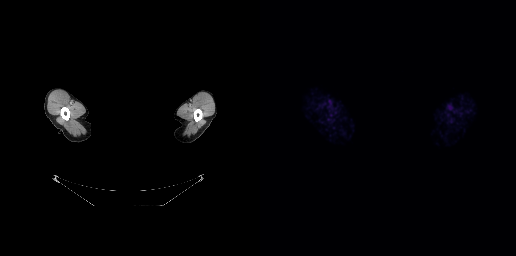
{"modality":"PSMA PET/CT","view":"axial","tracer":"18F","image_size":[516,256],"boxes_on":"pet_panel","coord_format":"x0,y0,x1,y1","psma_avid_lesions":false,"de-identification":"facial region redacted"}